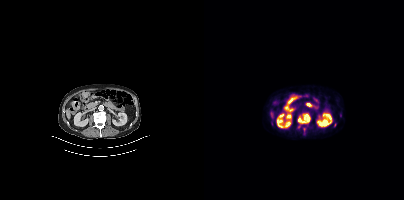
Coordinates are pixels of the whole 404×200 image, on the PET (right) panel. PSMA-avid tumor lesion bounding box (x0,y0,x1,y1): [297,113,310,124]. Small PSMA-avid foci (2 to 4 PET voxels across) near (center x, center y): (304, 129); (298, 126).
modality: PSMA PET/CT | tracer: 18F | view: axial